modality: PSMA PET/CT | tracer: 68Ga | view: axial | PET matrix: 168×168
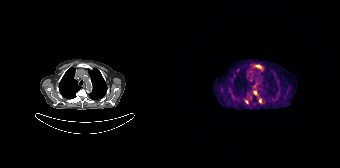
Coordinates are pixels of the whole 340×168 image, on the PET (right) panel. (showing 7 of 9 foci) PSMA-avid tumor lesion bounding box (x1, y1, x2, y2): x1=253 y1=92 x2=258 y2=96. Small PSMA-avid foci (2 to 4 PET voxels across) near (center x, center y): (250, 97) | (246, 101) | (258, 66) | (250, 80) | (237, 70) | (259, 100).